modality: PSMA PET/CT | tracer: 68Ga | view: axial | PET matrix: 200×200
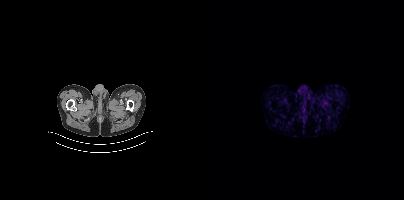
No tumor lesions annotated on this slice.